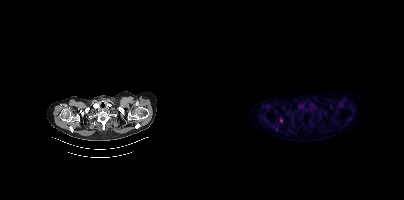
Left: CT. Right: PSMA PET, same axial level, 18F tracer. Slice 342 of 407. Coordinates are pixels of the whole 404×200 image, on the PET (right) panel. Small PSMA-avid focus (2 to 4 PET voxels across) near (center x, center y): (281, 120).